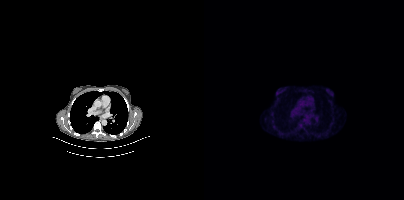
This slice has no annotated PSMA-avid lesion.